Left: CT. Right: PSMA PET, same axial level, 18F-PSMA tracer. Slice position z = -940 mm. PET matrix 256×256, 2.7 mm in-plane voxel size.
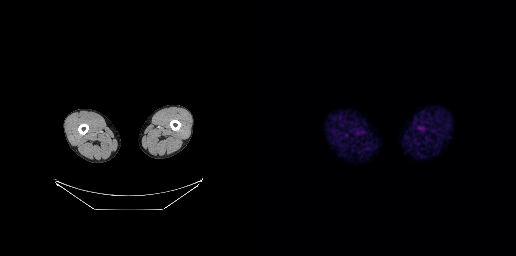
Negative for PSMA-avid disease on this slice.